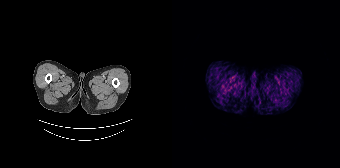
Technique: Paired axial CT (left) and PSMA PET (right), 68Ga tracer. slice 17 of 195. PET matrix 168×168, 4.1 mm in-plane voxel size.
Findings: Negative for PSMA-avid disease on this slice.